- any black rectangle over the head is a privacy mask, not anatomy
- Paired axial CT (left) and PSMA PET (right), [18F]PSMA-1007 tracer
- acquired on GE Discovery 690
- PET matrix 256×256, 2.7 mm in-plane voxel size
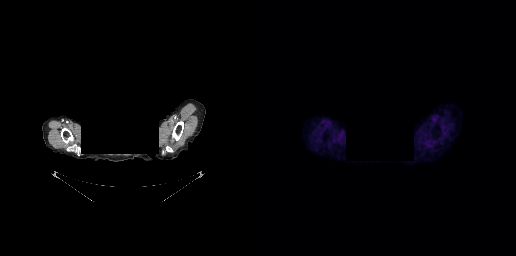
Findings: Negative for PSMA-avid disease on this slice.